Technique: Two-panel axial: CT | PSMA PET, [18F]PSMA-1007 tracer. PET matrix 200×200, 4.1 mm in-plane voxel size.
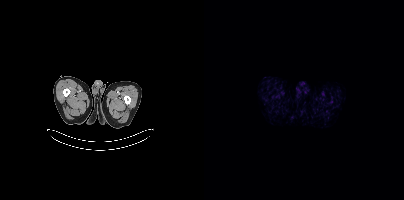
Findings: This slice has no annotated PSMA-avid lesion.